modality: PSMA PET/CT | tracer: 18F | view: axial | PET matrix: 200×200
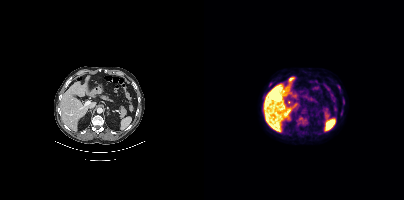
Coordinates are pixels of the whole 404×200 image, on the PET (right) panel. Small PSMA-avid focus (2 to 4 PET voxels across) near (center x, center y): (344, 106).